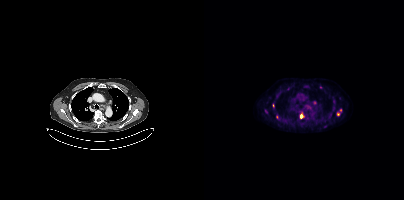
Coordinates are pixels of the whole 404×200 image, on the PET (right) panel. (showing 5 of 7 foci) PSMA-avid tumor lesion bounding box (x0,y0,x1,y1): [300,114,302,118]. Small PSMA-avid foci (2 to 4 PET voxels across) near (center x, center y): (266, 111), (314, 102), (338, 114), (340, 109).